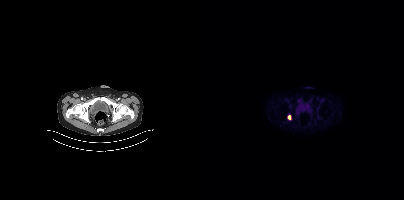
Coordinates are pixels of the whole 404×200 image, on the PET (right) panel. PSMA-avid tumor lesion bounding box (x0, y0)-(x1, y1): (287, 115)-(291, 119). Paired axial CT (left) and PSMA PET (right), [18F]PSMA-1007 tracer. Acquired on Siemens Biograph mCT Flow 20. Slice 54 of 377. PET matrix 200×200, 4.1 mm in-plane voxel size.